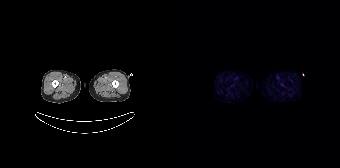
- Two-panel axial: CT | PSMA PET, [68Ga]Ga-PSMA-11 tracer
Findings: This slice has no annotated PSMA-avid lesion.